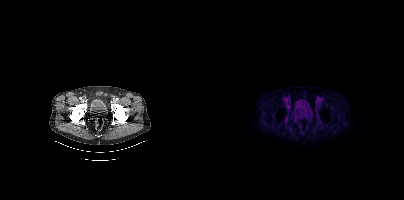
No tumor lesions annotated on this slice.